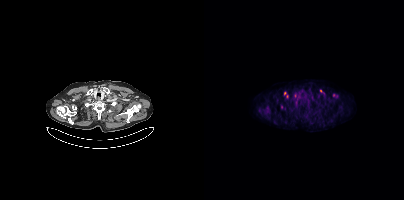
Left: CT. Right: PSMA PET, same axial level, [18F]PSMA-1007 tracer. Slice 318 of 381. PET matrix 200×200, 4.1 mm in-plane voxel size. Coordinates are pixels of the whole 404×200 image, on the PET (right) panel. (showing 1 of 4 foci) Small PSMA-avid focus (2 to 4 PET voxels across) near (center x, center y): (284, 93).